- Paired axial CT (left) and PSMA PET (right), [18F]PSMA-1007 tracer
- an anonymization step blacked out a rectangle over the head in this scan
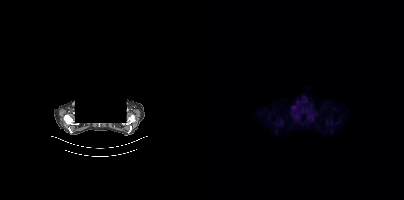
Findings: Coordinates are pixels of the whole 404×200 image, on the PET (right) panel. Small PSMA-avid focus (2 to 4 PET voxels across) near (center x, center y): (294, 107).